- Two-panel axial: CT | PSMA PET, 68Ga-PSMA tracer
- acquired on Siemens Biograph 64-4R TruePoint
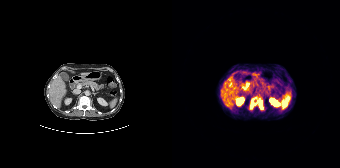
Findings: Coordinates are pixels of the whole 340×168 image, on the PET (right) panel. PSMA-avid tumor lesion bounding box (x0,y0,x1,y1): [250,96,263,109].